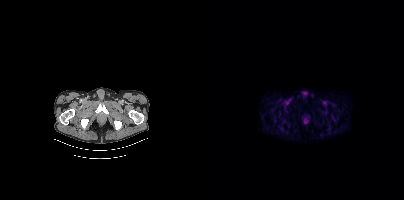
Technique: Paired axial CT (left) and PSMA PET (right), 18F-PSMA tracer.
Findings: Negative for PSMA-avid disease on this slice.